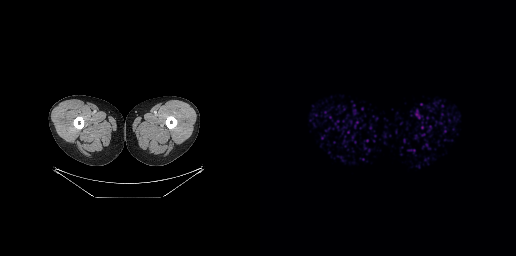
modality: PSMA PET/CT | tracer: 68Ga | view: axial | PET matrix: 256×256
Negative for PSMA-avid disease on this slice.